Two-panel axial: CT | PSMA PET, [68Ga]Ga-PSMA-11 tracer. Acquired on Siemens Biograph 64-4R TruePoint. PET matrix 168×168, 4.1 mm in-plane voxel size.
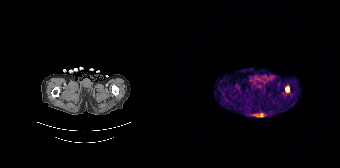
Coordinates are pixels of the whole 340×168 image, on the PET (right) panel. PSMA-avid tumor lesion bounding box (x0,y0,x1,y1): [286,87,289,91].